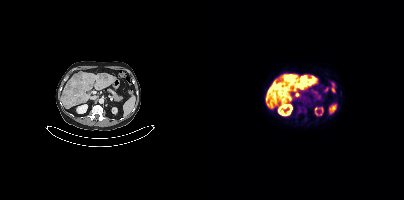
Coordinates are pixels of the whole 404×200 image, on the PET (right) panel. PSMA-avid tumor lesion bounding boxes (x1, y1, x2, y2): x1=274 y1=83 x2=280 y2=89 / x1=300 y1=75 x2=306 y2=81. Small PSMA-avid focus (2 to 4 PET voxels across) near (center x, center y): (297, 94).